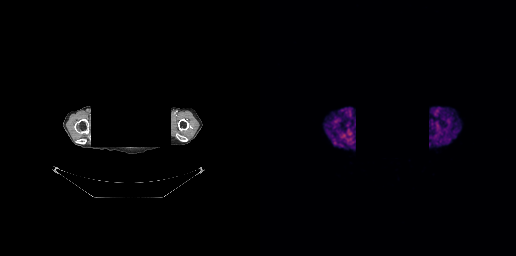
Negative for PSMA-avid disease on this slice. Two-panel axial: CT | PSMA PET, 68Ga tracer. Acquired on GE Discovery 690. PET matrix 256×256, 2.7 mm in-plane voxel size. Any black rectangle over the head is a privacy mask, not anatomy.